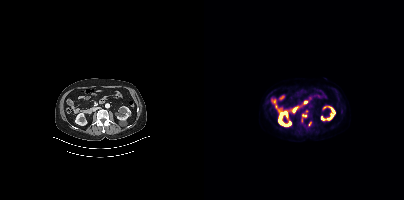
Coordinates are pixels of the whole 404×200 image, on the PET (right) panel. PSMA-avid tumor lesion bounding box (x0, y0)-(x1, y1): (301, 110)-(308, 123). Small PSMA-avid focus (2 to 4 PET voxels across) near (center x, center y): (310, 123).